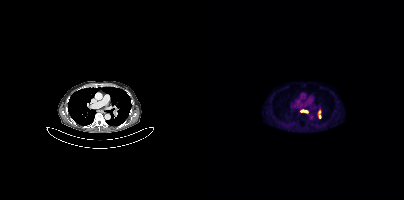
Coordinates are pixels of the whole 404×200 image, on the PET (right) panel. PSMA-avid tumor lesion bounding boxes (x0, y0)-(x1, y1): (300, 109)-(308, 114); (318, 110)-(321, 118). Paired axial CT (left) and PSMA PET (right), 18F-PSMA tracer. PET matrix 200×200, 4.1 mm in-plane voxel size.